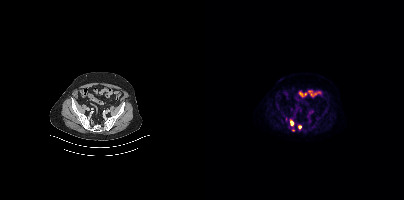
Coordinates are pixels of the whole 404×200 image, on the PET (right) panel. (showing 2 of 3 foci) PSMA-avid tumor lesion bounding box (x0,y0,x1,y1): [290,120,293,125]. Small PSMA-avid focus (2 to 4 PET voxels across) near (center x, center y): (299, 126).